modality: PSMA PET/CT | tracer: 18F | view: axial | PET matrix: 200×200
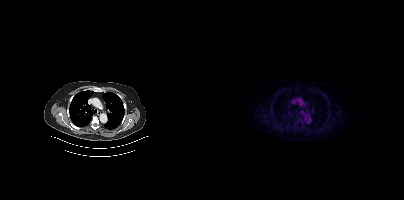
No PSMA-avid tumor lesions on this slice.